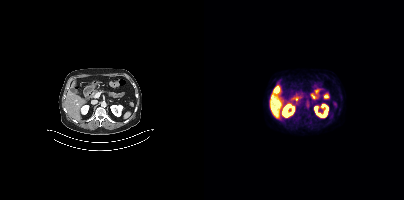
modality: PSMA PET/CT | tracer: 18F-PSMA | view: axial
Negative for PSMA-avid disease on this slice.